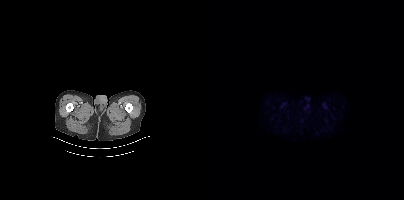
This slice has no annotated PSMA-avid lesion.